Technique: Two-panel axial: CT | PSMA PET, [18F]PSMA-1007 tracer. slice position z = -541 mm. PET matrix 256×256, 2.7 mm in-plane voxel size.
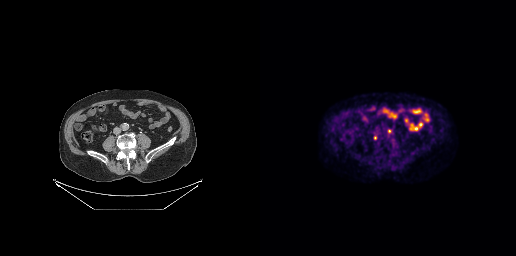
Findings: Coordinates are pixels of the whole 516×256 image, on the PET (right) panel. PSMA-avid tumor lesion bounding box (x0, y0)-(x1, y1): (388, 129)-(391, 133). Small PSMA-avid focus (2 to 4 PET voxels across) near (center x, center y): (375, 137).